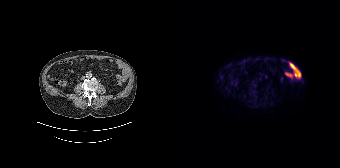
{"modality":"PSMA PET/CT","view":"axial","tracer":"18F-PSMA","image_size":[340,168],"boxes_on":"pet_panel","coord_format":"x0,y0,x1,y1","psma_avid_lesions":false}